Technique: Paired axial CT (left) and PSMA PET (right), 68Ga-PSMA tracer. PET matrix 168×168, 4.1 mm in-plane voxel size.
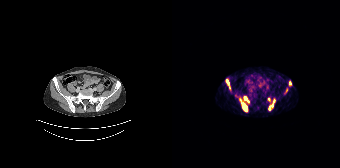
Findings: Coordinates are pixels of the whole 340×168 image, on the PET (right) panel. PSMA-avid tumor lesion bounding boxes (x0,y0,x1,y1): [240,97,249,111] [268,98,275,110] [226,79,229,84] [289,81,291,85] [268,97,270,101]. Small PSMA-avid focus (2 to 4 PET voxels across) near (center x, center y): (286, 90).